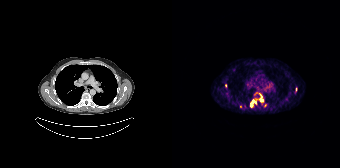
Coordinates are pixels of the whole 340×168 image, on the PET (right) panel. PSMA-avid tumor lesion bounding boxes (partial; 3 more foci not listed):
| # | x0 | y0 | x1 | y1 |
|---|---|---|---|---|
| 1 | 250 | 99 | 257 | 107 |
| 2 | 259 | 93 | 263 | 102 |
Small PSMA-avid foci (2 to 4 PET voxels across) near (center x, center y): (225, 85); (240, 106).
Left: CT. Right: PSMA PET, same axial level, 68Ga-PSMA tracer. Acquired on Siemens Biograph 64-4R TruePoint. Slice 140 of 195. PET matrix 168×168, 4.1 mm in-plane voxel size.